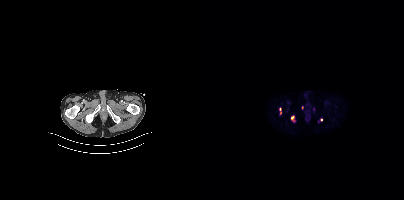
Coordinates are pixels of the whole 404×200 image, on the PET (right) panel. (showing 4 of 5 foci) Small PSMA-avid foci (2 to 4 PET voxels across) near (center x, center y): (292, 117) / (280, 109) / (321, 119) / (280, 112). Paired axial CT (left) and PSMA PET (right), 18F tracer. Acquired on Siemens Biograph mCT Flow 20.